Two-panel axial: CT | PSMA PET, 18F-PSMA tracer.
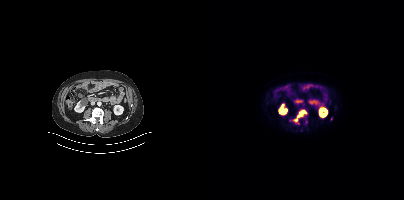
Coordinates are pixels of the whole 404×200 image, on the PET (right) panel. PSMA-avid tumor lesion bounding box (x0,y0,x1,y1): [294,110,306,121].